Technique: Paired axial CT (left) and PSMA PET (right), 18F-PSMA tracer. slice 43 of 383. PET matrix 200×200, 4.1 mm in-plane voxel size.
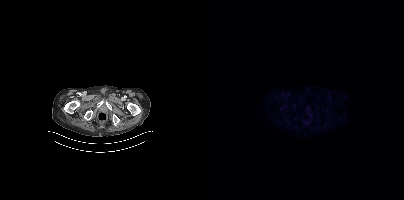
Findings: No PSMA-avid tumor lesions on this slice.